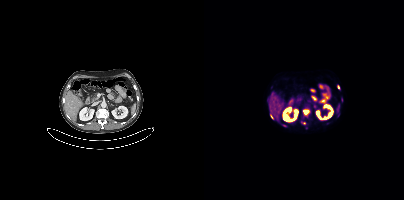
Two-panel axial: CT | PSMA PET, [18F]PSMA-1007 tracer. Acquired on Siemens Biograph mCT Flow 20. Slice 202 of 407. PET matrix 200×200, 4.1 mm in-plane voxel size.
Coordinates are pixels of the whole 404×200 image, on the PET (right) panel. PSMA-avid tumor lesion bounding boxes (partial; 2 more foci not listed):
| # | x0 | y0 | x1 | y1 |
|---|---|---|---|---|
| 1 | 303 | 110 | 308 | 115 |
Small PSMA-avid foci (2 to 4 PET voxels across) near (center x, center y): (271, 116); (338, 87); (304, 123); (284, 125).